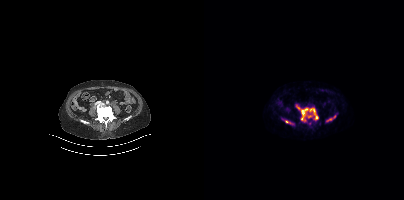
{"modality":"PSMA PET/CT","view":"axial","tracer":"68Ga-PSMA","image_size":[404,200],"boxes_on":"pet_panel","coord_format":"x0,y0,x1,y1","partial":true,"lesion_bboxes":[[297,105,318,122],[285,120,293,124],[326,117,333,121]]}